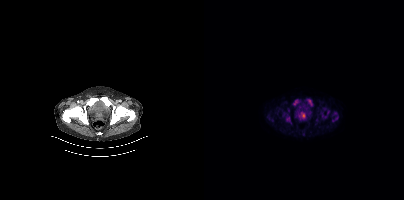
Paired axial CT (left) and PSMA PET (right), 18F-PSMA tracer. PET matrix 200×200, 4.1 mm in-plane voxel size. Coordinates are pixels of the whole 404×200 image, on the PET (right) panel. (showing 11 of 12 foci) PSMA-avid tumor lesion bounding boxes (x0,y0,x1,y1): [299,112,305,118] [286,114,291,123] [293,99,298,105] [307,99,312,105] [322,113,326,118] [332,117,336,121] [327,110,329,114]. Small PSMA-avid foci (2 to 4 PET voxels across) near (center x, center y): (335, 113) (324, 108) (283, 114) (288, 110).